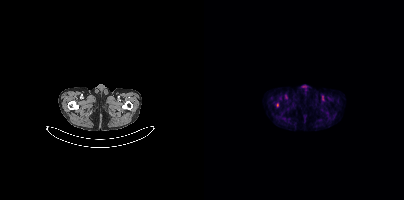
Coordinates are pixels of the whole 404×200 image, on the PET (right) panel. PSMA-avid tumor lesion bounding box (x1, y1, x2, y2): x1=276 y1=103 x2=278 y2=107.